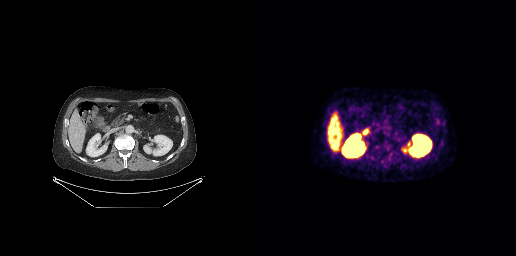
- Two-panel axial: CT | PSMA PET, [18F]PSMA-1007 tracer
- acquired on GE Discovery 690
- slice 230 of 371
- PET matrix 256×256, 2.7 mm in-plane voxel size
Findings: No PSMA-avid tumor lesions on this slice.